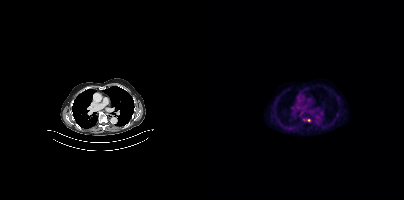
Coordinates are pixels of the whole 404×200 image, on the PET (right) panel. Small PSMA-avid foci (2 to 4 PET voxels across) near (center x, center y): (308, 120); (304, 119). Left: CT. Right: PSMA PET, same axial level, [18F]PSMA-1007 tracer. Slice 289 of 423. PET matrix 200×200, 4.1 mm in-plane voxel size.